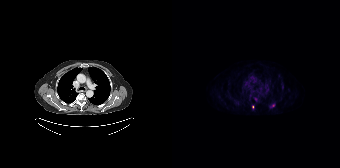
Coordinates are pixels of the whole 340×168 image, on the PET (right) panel. PSMA-avid tumor lesion bounding box (x0, y0)-(x1, y1): (270, 104)-(274, 107). Small PSMA-avid focus (2 to 4 PET voxels across) near (center x, center y): (252, 107).